modality: PSMA PET/CT | tracer: 18F | view: axial | PET matrix: 200×200
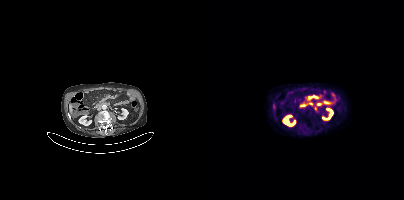
Coordinates are pixels of the whole 404×200 image, on the PET (right) panel. PSMA-avid tumor lesion bounding box (x0, y0)-(x1, y1): (307, 95)-(319, 100).